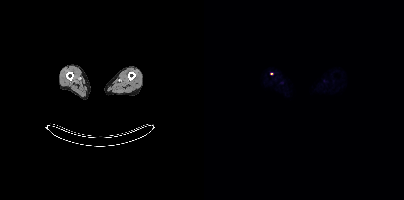
{"image_size":[404,200],"boxes_on":"pet_panel","coord_format":"x0,y0,x1,y1","lesion_bboxes":[],"small_foci_centers":[[271,73]],"modality":"PSMA PET/CT","view":"axial","tracer":"18F"}